Left: CT. Right: PSMA PET, same axial level, 18F tracer. Acquired on Siemens Biograph mCT Flow 20.
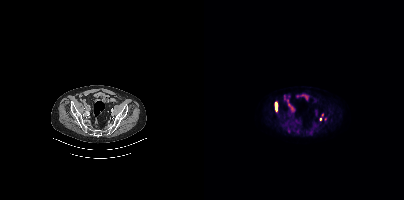
Coordinates are pixels of the whole 404×200 image, on the PET (right) panel. PSMA-avid tumor lesion bounding boxes:
| # | x0 | y0 | x1 | y1 |
|---|---|---|---|---|
| 1 | 275 | 102 | 277 | 111 |
Small PSMA-avid focus (2 to 4 PET voxels across) near (center x, center y): (320, 119).